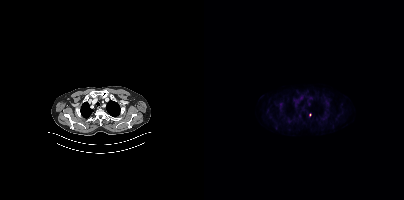
Only PSMA-avid lesion pieces thinner than 2 PET voxels on this slice (not listed).